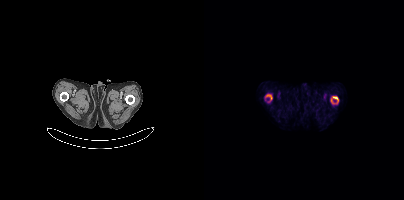
{"modality":"PSMA PET/CT","view":"axial","tracer":"18F-PSMA","image_size":[404,200],"boxes_on":"pet_panel","coord_format":"x0,y0,x1,y1","lesion_bboxes":[[266,94,272,99],[333,96,338,102]],"small_foci_centers":[[331,100]]}